Paired axial CT (left) and PSMA PET (right), [18F]PSMA-1007 tracer. Acquired on Siemens Biograph mCT Flow 20. Slice 63 of 415. PET matrix 200×200, 4.1 mm in-plane voxel size.
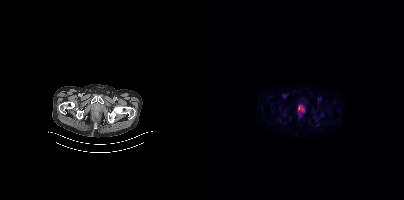
Coordinates are pixels of the whole 404×200 image, on the PET (right) panel. (showing 1 of 2 foci) Small PSMA-avid focus (2 to 4 PET voxels across) near (center x, center y): (299, 108).